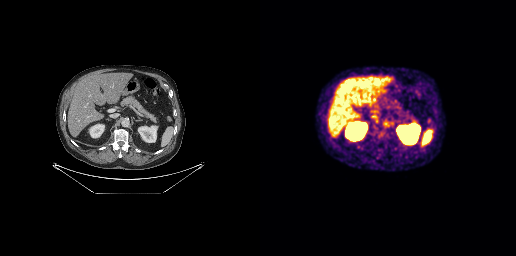
Findings: No PSMA-avid tumor lesions on this slice.
Technique: Paired axial CT (left) and PSMA PET (right), 18F-PSMA tracer. PET matrix 256×256, 2.7 mm in-plane voxel size.